Left: CT. Right: PSMA PET, same axial level, [18F]PSMA-1007 tracer. PET matrix 200×200, 4.1 mm in-plane voxel size.
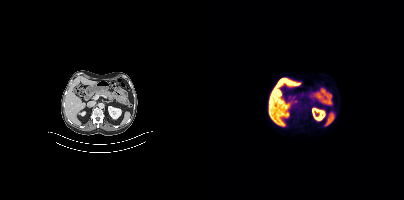
This slice has no annotated PSMA-avid lesion.